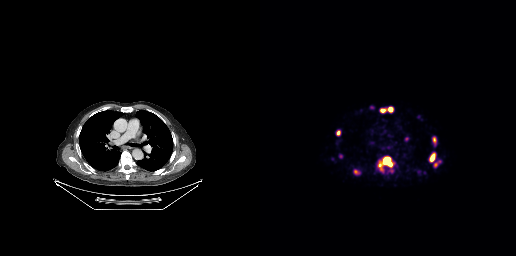
Findings: Coordinates are pixels of the whole 516×256 image, on the PET (right) panel. PSMA-avid tumor lesion bounding boxes (x0,y0,x1,y1): [379,157,392,166], [430,153,435,161], [336,130,340,135], [388,108,392,111], [380,109,385,112], [433,137,435,141]. Small PSMA-avid foci (2 to 4 PET voxels across) near (center x, center y): (406, 138), (435, 164).
- Left: CT. Right: PSMA PET, same axial level, 68Ga-PSMA tracer
- acquired on GE Discovery 690
- slice 196 of 263
- PET matrix 256×256, 2.7 mm in-plane voxel size